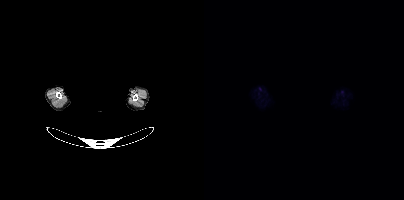
Left: CT. Right: PSMA PET, same axial level, 18F tracer. Slice 366 of 391. PET matrix 200×200, 4.1 mm in-plane voxel size. Facial anatomy redacted by setting a rectangular region of the head to black. No PSMA-avid tumor lesions on this slice.